Left: CT. Right: PSMA PET, same axial level, 68Ga tracer.
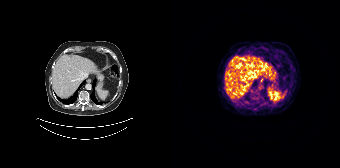
No tumor lesions annotated on this slice.